modality: PSMA PET/CT | tracer: 68Ga | view: axial
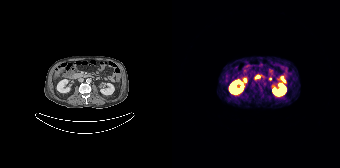
No PSMA-avid tumor lesions on this slice.